Left: CT. Right: PSMA PET, same axial level, 18F-PSMA tracer. Slice position z = -1346 mm.
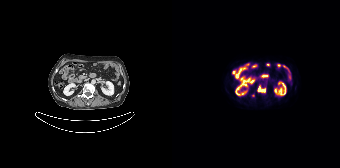
Coordinates are pixels of the whole 340×168 image, on the PET (right) panel. PSMA-avid tumor lesion bounding box (x0, y0)-(x1, y1): (258, 88)-(264, 92). Small PSMA-avid focus (2 to 4 PET voxels across) near (center x, center y): (253, 95).